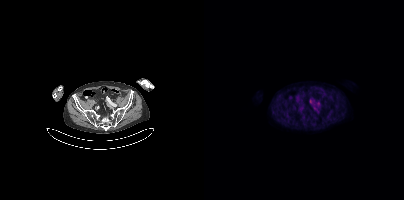
{"modality":"PSMA PET/CT","view":"axial","tracer":"18F-PSMA","image_size":[404,200],"boxes_on":"pet_panel","coord_format":"x0,y0,x1,y1","partial":true,"lesion_bboxes":[[317,101,320,105]],"small_foci_centers":[[310,100]]}